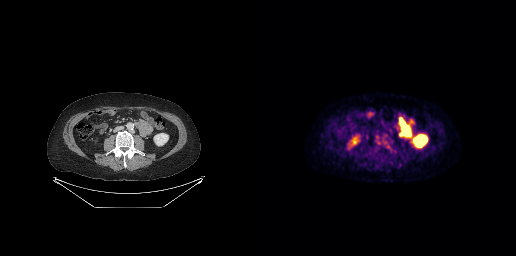
{"modality":"PSMA PET/CT","view":"axial","tracer":"[18F]PSMA-1007","image_size":[516,256],"boxes_on":"pet_panel","coord_format":"x0,y0,x1,y1","psma_avid_lesions":false}